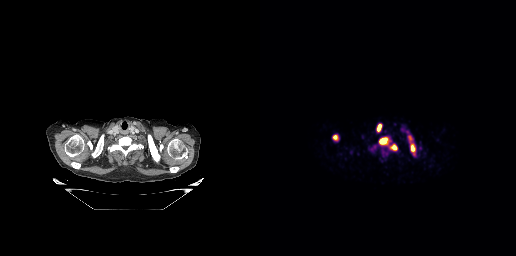
Coordinates are pixels of the whole 516×256 image, on the PET (right) panel. PSMA-avid tumor lesion bounding boxes:
| # | x0 | y0 | x1 | y1 |
|---|---|---|---|---|
| 1 | 410 | 144 | 415 | 151 |
| 2 | 380 | 138 | 386 | 143 |
| 3 | 391 | 145 | 396 | 149 |
Small PSMA-avid foci (2 to 4 PET voxels across) near (center x, center y): (335, 137); (410, 137).
Left: CT. Right: PSMA PET, same axial level, [68Ga]Ga-PSMA-11 tracer. Slice 231 of 263. PET matrix 256×256, 2.7 mm in-plane voxel size.